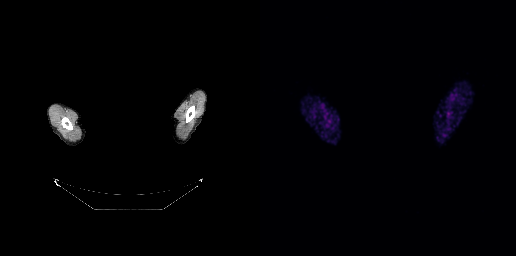
A rectangular block over the head has been blanked out for de-identification.
This slice has no annotated PSMA-avid lesion.